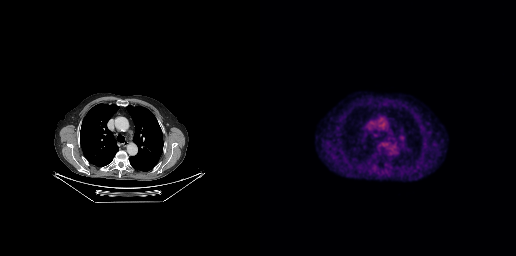
{"modality":"PSMA PET/CT","view":"axial","tracer":"18F-PSMA","image_size":[516,256],"boxes_on":"pet_panel","coord_format":"x0,y0,x1,y1","lesion_bboxes":[],"small_foci_centers":[[375,134]]}